Technique: Paired axial CT (left) and PSMA PET (right), [18F]PSMA-1007 tracer. slice position z = -1688 mm. PET matrix 200×200, 4.1 mm in-plane voxel size.
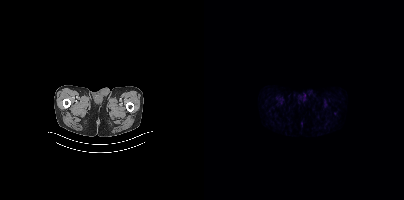
Findings: Negative for PSMA-avid disease on this slice.